Two-panel axial: CT | PSMA PET, 18F-PSMA tracer. Slice position z = -530 mm. PET matrix 200×200, 4.1 mm in-plane voxel size.
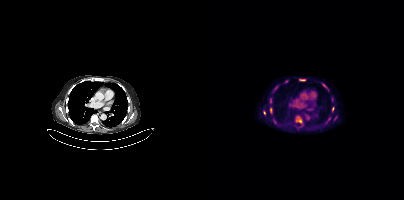
Coordinates are pixels of the whole 404×200 image, on the PET (right) panel. PSMA-avid tumor lesion bounding boxes (partial; 3 more foci not listed):
| # | x0 | y0 | x1 | y1 |
|---|---|---|---|---|
| 1 | 270 | 107 | 272 | 113 |
| 2 | 299 | 79 | 305 | 81 |
| 3 | 332 | 107 | 334 | 111 |
| 4 | 297 | 121 | 301 | 122 |
Small PSMA-avid foci (2 to 4 PET voxels across) near (center x, center y): (264, 112); (270, 101); (286, 81).